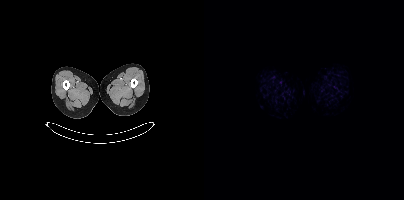
{"modality":"PSMA PET/CT","view":"axial","tracer":"[18F]PSMA-1007","image_size":[404,200],"boxes_on":"pet_panel","coord_format":"x0,y0,x1,y1","psma_avid_lesions":false}